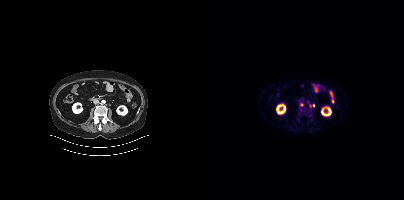
Coordinates are pixels of the whole 404×200 image, on the PET (right) panel. Small PSMA-avid foci (2 to 4 PET voxels across) near (center x, center y): (313, 105) / (301, 104).